- Left: CT. Right: PSMA PET, same axial level, 68Ga-PSMA tracer
- acquired on Siemens Biograph 64-4R TruePoint
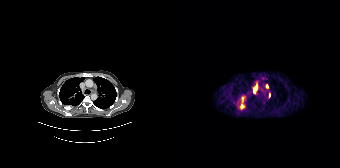
Findings: Coordinates are pixels of the whole 340×168 image, on the PET (right) panel. PSMA-avid tumor lesion bounding boxes (x1, y1, x2, y2): x1=239 y1=96 x2=245 y2=109 / x1=253 y1=82 x2=258 y2=93. Small PSMA-avid foci (2 to 4 PET voxels across) near (center x, center y): (267, 86) / (269, 95).